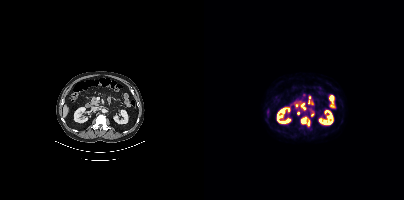
{"modality":"PSMA PET/CT","view":"axial","tracer":"18F","image_size":[404,200],"boxes_on":"pet_panel","coord_format":"x0,y0,x1,y1","lesion_bboxes":[[301,117,306,123],[308,121,309,125]],"small_foci_centers":[[302,105],[298,113],[304,108],[312,114]]}